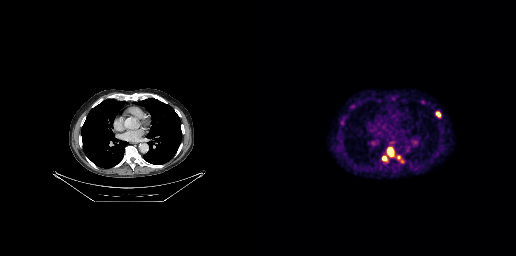
{"modality":"PSMA PET/CT","view":"axial","tracer":"68Ga-PSMA","image_size":[516,256],"boxes_on":"pet_panel","coord_format":"x0,y0,x1,y1","lesion_bboxes":[[388,148,393,154],[436,112,440,116]],"small_foci_centers":[[384,158],[342,122],[399,157]]}